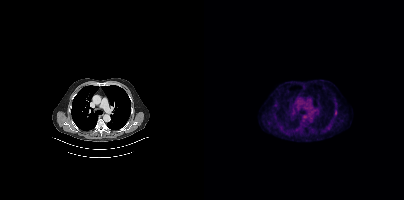
Left: CT. Right: PSMA PET, same axial level, [18F]PSMA-1007 tracer. Acquired on Siemens Biograph mCT Flow 20. Slice 285 of 397. PET matrix 200×200, 4.1 mm in-plane voxel size. This slice has no annotated PSMA-avid lesion.